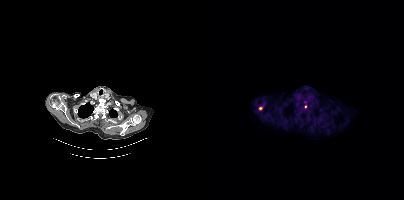
{"modality":"PSMA PET/CT","view":"axial","tracer":"18F-PSMA","image_size":[404,200],"boxes_on":"pet_panel","coord_format":"x0,y0,x1,y1","lesion_bboxes":[],"small_foci_centers":[[260,108],[305,106]]}